Left: CT. Right: PSMA PET, same axial level, 18F-PSMA tracer. Acquired on Siemens Biograph mCT Flow 20. Slice position z = -368 mm.
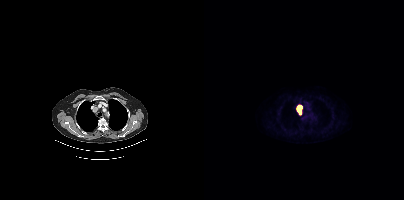
Coordinates are pixels of the whole 404×200 image, on the PET (right) panel. Small PSMA-avid focus (2 to 4 PET voxels across) near (center x, center y): (298, 110).